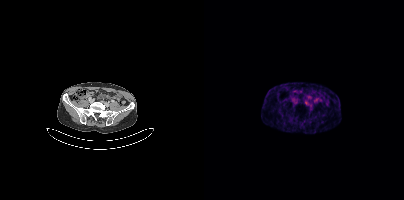
Findings: Coordinates are pixels of the whole 404×200 image, on the PET (right) panel. Small PSMA-avid focus (2 to 4 PET voxels across) near (center x, center y): (305, 101).
- Paired axial CT (left) and PSMA PET (right), [68Ga]Ga-PSMA-11 tracer
- slice position z = -771 mm